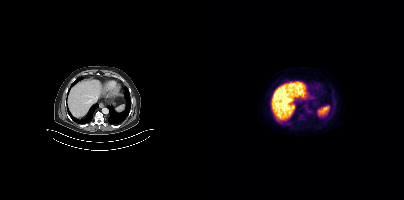
Left: CT. Right: PSMA PET, same axial level, [18F]PSMA-1007 tracer. Acquired on Siemens Biograph mCT Flow 20. No tumor lesions annotated on this slice.